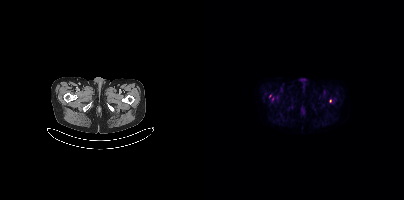
Findings: Coordinates are pixels of the whole 404×200 image, on the PET (right) panel. (showing 2 of 3 foci) Small PSMA-avid foci (2 to 4 PET voxels across) near (center x, center y): (330, 101); (271, 99).
Technique: Paired axial CT (left) and PSMA PET (right), 18F tracer.